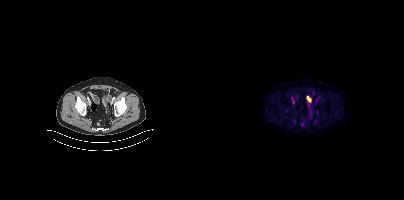
Findings: Coordinates are pixels of the whole 404×200 image, on the PET (right) panel. Small PSMA-avid foci (2 to 4 PET voxels across) near (center x, center y): (294, 120) / (314, 121).
Technique: Left: CT. Right: PSMA PET, same axial level, 18F-PSMA tracer. acquired on Siemens Biograph mCT Flow 20.